Technique: Two-panel axial: CT | PSMA PET, 68Ga tracer. acquired on Siemens Biograph mCT Flow 20. slice 141 of 393. PET matrix 200×200, 4.1 mm in-plane voxel size.
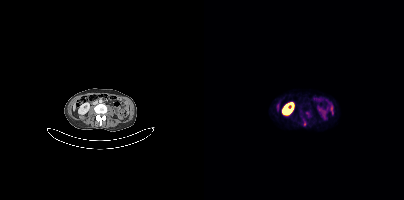
Findings: Coordinates are pixels of the whole 404×200 image, on the PET (right) panel. PSMA-avid tumor lesion bounding box (x1, y1, x2, y2): x1=304 y1=121 x2=306 y2=125.